- Paired axial CT (left) and PSMA PET (right), 68Ga-PSMA tracer
- slice 263 of 373
- PET matrix 200×200, 4.1 mm in-plane voxel size
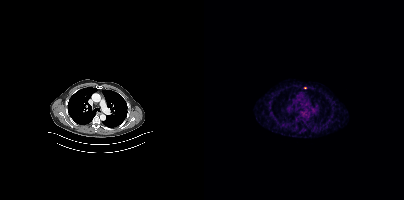
Findings: Only PSMA-avid lesion pieces thinner than 2 PET voxels on this slice (not listed).